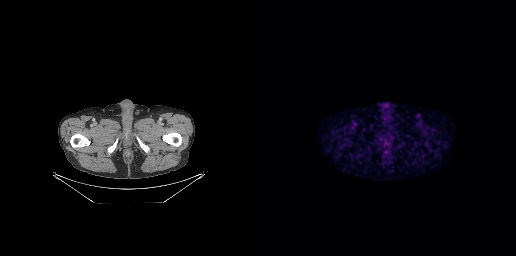
Technique: Left: CT. Right: PSMA PET, same axial level, 18F-PSMA tracer. PET matrix 256×256, 2.7 mm in-plane voxel size.
Findings: No PSMA-avid tumor lesions on this slice.